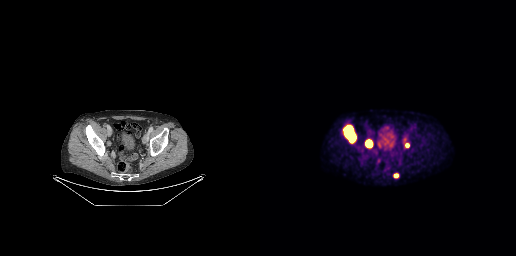
Coordinates are pixels of the whole 516×256 image, on the PET (right) panel. PSMA-avid tumor lesion bounding boxes (x0,y0,x1,y1): [344,126,355,142], [366,140,371,146]. Small PSMA-avid foci (2 to 4 PET voxels across) near (center x, center y): (395, 175), (378, 145), (407, 145).